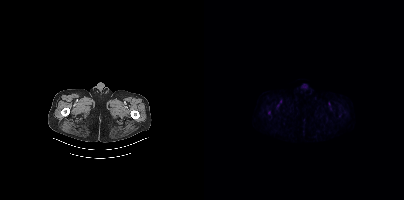
{"modality":"PSMA PET/CT","view":"axial","tracer":"[18F]PSMA-1007","image_size":[404,200],"boxes_on":"pet_panel","coord_format":"x0,y0,x1,y1","lesion_bboxes":[],"small_foci_centers":[[269,112]]}